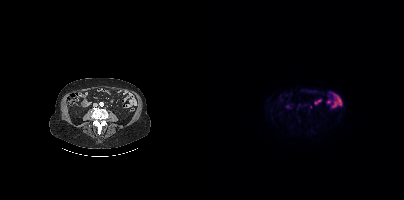
This slice has no annotated PSMA-avid lesion.